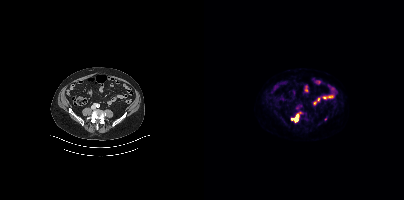
Technique: Left: CT. Right: PSMA PET, same axial level, 18F tracer. slice position z = -668 mm. PET matrix 200×200, 4.1 mm in-plane voxel size.
Findings: Coordinates are pixels of the whole 404×200 image, on the PET (right) panel. PSMA-avid tumor lesion bounding box (x0,y0,x1,y1): [291,114,298,122]. Small PSMA-avid focus (2 to 4 PET voxels across) near (center x, center y): (325, 119).